modality: PSMA PET/CT | tracer: [18F]PSMA-1007 | view: axial | PET matrix: 200×200
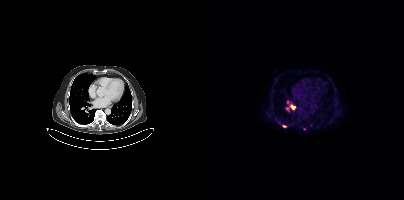
Coordinates are pixels of the whole 404×200 image, on the PET (right) panel. (showing 2 of 4 foci) Small PSMA-avid foci (2 to 4 PET voxels across) near (center x, center y): (293, 107); (304, 128).